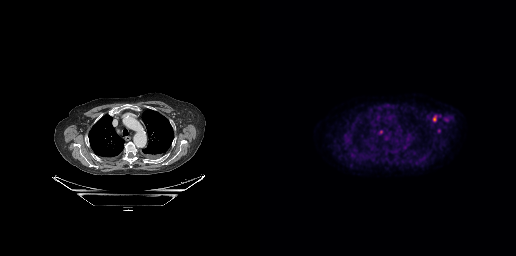
Left: CT. Right: PSMA PET, same axial level, 18F-PSMA tracer. Slice position z = -345 mm. PET matrix 256×256, 2.7 mm in-plane voxel size. Coordinates are pixels of the whole 516×256 image, on the PET (right) panel. (showing 4 of 5 foci) PSMA-avid tumor lesion bounding box (x1, y1, x2, y2): x1=433 y1=115 x2=436 y2=121. Small PSMA-avid foci (2 to 4 PET voxels across) near (center x, center y): (428, 116) / (438, 130) / (380, 131).